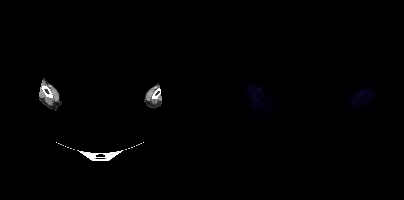
{"modality":"PSMA PET/CT","view":"axial","tracer":"18F-PSMA","image_size":[404,200],"boxes_on":"pet_panel","coord_format":"x0,y0,x1,y1","redaction":"facial region redacted","psma_avid_lesions":false}